Paired axial CT (left) and PSMA PET (right), 18F tracer. Slice 53 of 263. PET matrix 256×256, 2.7 mm in-plane voxel size.
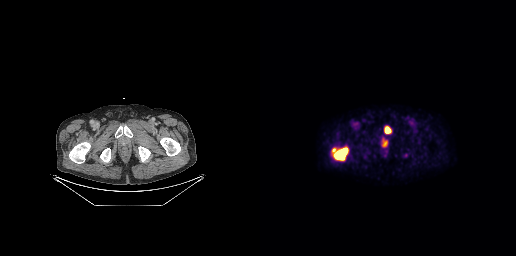
Coordinates are pixels of the whole 516×256 image, on the PET (right) panel. PSMA-avid tumor lesion bounding boxes:
| # | x0 | y0 | x1 | y1 |
|---|---|---|---|---|
| 1 | 331 | 145 | 349 | 161 |
| 2 | 384 | 126 | 391 | 133 |
| 3 | 381 | 140 | 387 | 147 |